Technique: Two-panel axial: CT | PSMA PET, 18F-PSMA tracer. acquired on Siemens Biograph 64-4R TruePoint. PET matrix 168×168, 4.1 mm in-plane voxel size.
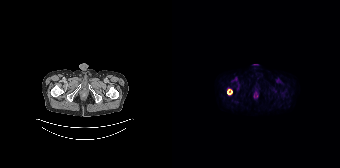
Findings: Coordinates are pixels of the whole 340×168 image, on the PET (right) panel. PSMA-avid tumor lesion bounding box (x0, y0)-(x1, y1): (227, 89)-(232, 94).